Two-panel axial: CT | PSMA PET, 18F tracer. Slice position z = -1354 mm. PET matrix 200×200, 4.1 mm in-plane voxel size.
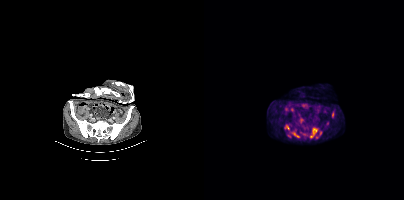
Coordinates are pixels of the whole 404×200 image, on the PET (right) panel. PSMA-avid tumor lesion bounding boxes (partial; 1 more focus not listed):
| # | x0 | y0 | x1 | y1 |
|---|---|---|---|---|
| 1 | 309 | 127 | 318 | 138 |
| 2 | 291 | 130 | 299 | 137 |
| 3 | 332 | 111 | 334 | 117 |
| 4 | 285 | 125 | 289 | 130 |
| 5 | 319 | 131 | 321 | 135 |
Small PSMA-avid foci (2 to 4 PET voxels across) near (center x, center y): (317, 137); (306, 134); (289, 136); (300, 132).